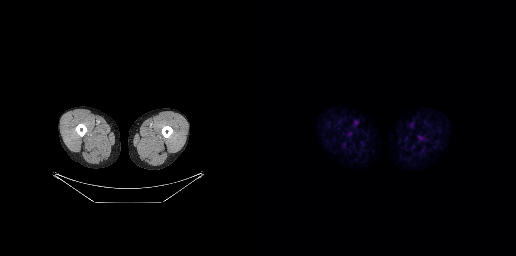
No PSMA-avid tumor lesions on this slice.
modality: PSMA PET/CT | tracer: 18F | view: axial | PET matrix: 256×256